- Paired axial CT (left) and PSMA PET (right), 18F-PSMA tracer
- slice 330 of 401
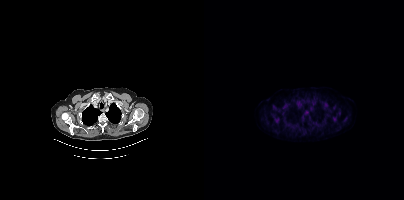
Findings: No tumor lesions annotated on this slice.